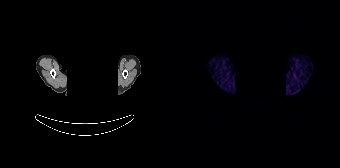
Paired axial CT (left) and PSMA PET (right), [68Ga]Ga-PSMA-11 tracer. Slice position z = -649 mm. De-identified by setting a box covering the face to black before release. This slice has no annotated PSMA-avid lesion.